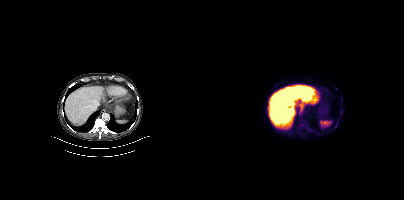
Coordinates are pixels of the whole 404×200 image, on the PET (right) panel. PSMA-avid tumor lesion bounding box (x0,y0,x1,y1): [341,110,342,114]. Small PSMA-avid focus (2 to 4 PET voxels across) near (center x, center y): (334, 127). Paired axial CT (left) and PSMA PET (right), 18F tracer. PET matrix 200×200, 4.1 mm in-plane voxel size.